Two-panel axial: CT | PSMA PET, [68Ga]Ga-PSMA-11 tracer. Slice position z = -901 mm.
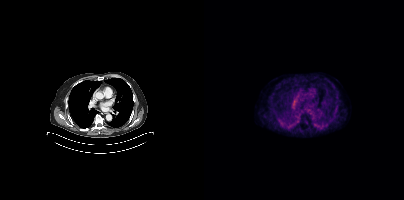
Coordinates are pixels of the whole 404×200 image, on the PET (right) panel. Small PSMA-avid focus (2 to 4 PET voxels across) near (center x, center y): (305, 121).